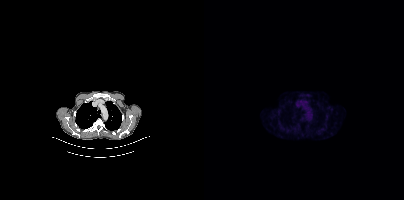
This slice has no annotated PSMA-avid lesion.